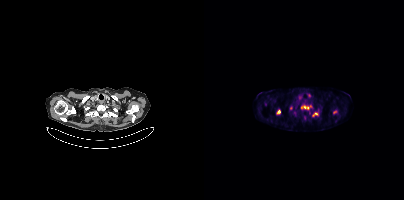
Coordinates are pixels of the whole 404×200 image, on the PET (right) panel. (showing 5 of 6 foci) PSMA-avid tumor lesion bounding boxes (x0,y0,x1,y1): [301,105,311,109]; [276,109,280,114]. Small PSMA-avid foci (2 to 4 PET voxels across) near (center x, center y): (291, 107); (335, 112); (316, 113).